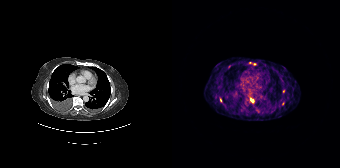
modality: PSMA PET/CT | tracer: 68Ga-PSMA | view: axial | PET matrix: 168×168
Coordinates are pixels of the whole 340×168 image, on the PET (right) panel. PSMA-avid tumor lesion bounding box (x0, y0)-(x1, y1): (220, 98)-(221, 102). Small PSMA-avid foci (2 to 4 PET voxels across) near (center x, center y): (254, 64) | (252, 100) | (283, 91) | (282, 103).